Technique: Left: CT. Right: PSMA PET, same axial level, [18F]PSMA-1007 tracer. slice position z = -493 mm.
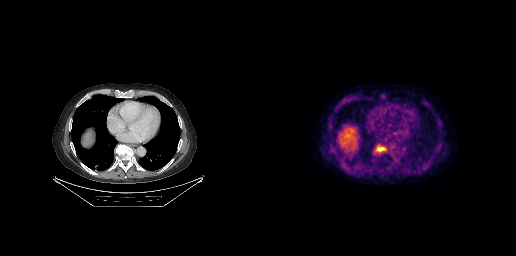
Findings: No tumor lesions annotated on this slice.